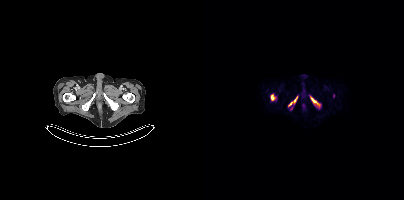
Coordinates are pixels of the whole 404×200 image, on the PET (right) panel. PSMA-avid tumor lesion bounding boxes (x0,y0,x1,y1): [311,97,319,106], [271,95,274,100], [294,96,297,102], [288,102,292,106].